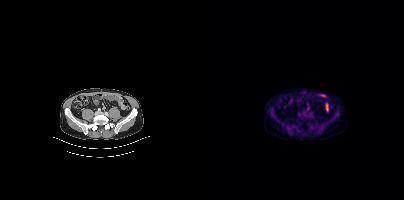
This slice has no annotated PSMA-avid lesion.
modality: PSMA PET/CT | tracer: 18F | view: axial